Two-panel axial: CT | PSMA PET, 68Ga-PSMA tracer. Acquired on Siemens Biograph 64-4R TruePoint.
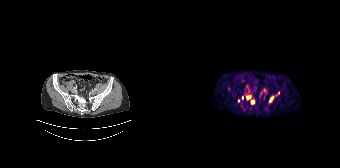
Coordinates are pixels of the whole 340×168 image, on the PET (right) panel. Small PSMA-avid foci (2 to 4 PET voxels across) near (center x, center y): (252, 102); (248, 97); (271, 99); (242, 97); (238, 101); (278, 92); (243, 109).